- Two-panel axial: CT | PSMA PET, [18F]PSMA-1007 tracer
- slice position z = -1742 mm
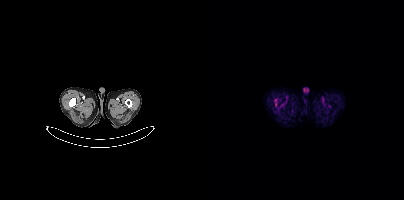
Findings: Coordinates are pixels of the whole 404×200 image, on the PET (right) panel. PSMA-avid tumor lesion bounding box (x1, y1, x2, y2): x1=275 y1=102 x2=277 y2=106.